Two-panel axial: CT | PSMA PET, 18F tracer. Acquired on Siemens Biograph mCT Flow 20.
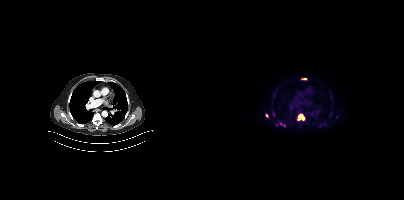
Coordinates are pixels of the whole 404×200 image, on the PET (right) panel. PSMA-avid tumor lesion bounding boxes (partial; 1 more focus not listed):
| # | x0 | y0 | x1 | y1 |
|---|---|---|---|---|
| 1 | 297 | 113 | 305 | 120 |
| 2 | 301 | 78 | 307 | 80 |
Small PSMA-avid foci (2 to 4 PET voxels across) near (center x, center y): (267, 115); (280, 123).